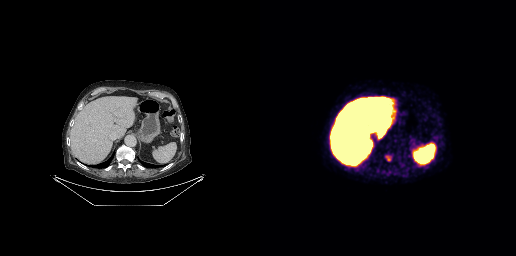
- Left: CT. Right: PSMA PET, same axial level, 18F-PSMA tracer
Findings: Coordinates are pixels of the whole 516×256 image, on the PET (right) panel. PSMA-avid tumor lesion bounding box (x0, y0)-(x1, y1): (385, 155)-(391, 161).